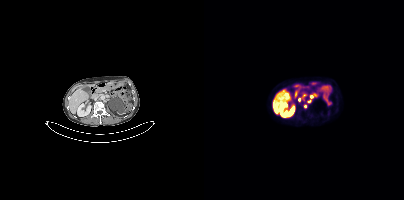
Coordinates are pixels of the whole 404×200 image, on the PET (right) panel. Small PSMA-avid foci (2 to 4 PET voxels across) near (center x, center y): (305, 106), (311, 96), (299, 99), (309, 100), (304, 102).